Left: CT. Right: PSMA PET, same axial level, [18F]PSMA-1007 tracer. PET matrix 200×200, 4.1 mm in-plane voxel size. A rectangular block over the head has been blanked out for de-identification.
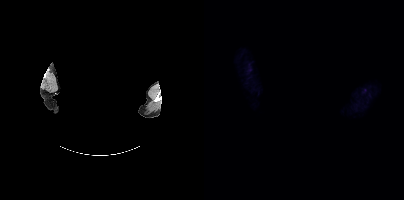
No PSMA-avid tumor lesions on this slice.